Technique: Paired axial CT (left) and PSMA PET (right), 18F-PSMA tracer. acquired on Siemens Biograph mCT Flow 20. PET matrix 200×200, 4.1 mm in-plane voxel size.
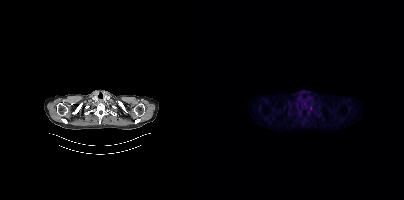
Findings: This slice has no annotated PSMA-avid lesion.